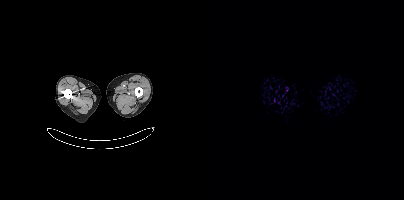
{"modality":"PSMA PET/CT","view":"axial","tracer":"18F","image_size":[404,200],"boxes_on":"pet_panel","coord_format":"x0,y0,x1,y1","psma_avid_lesions":false}